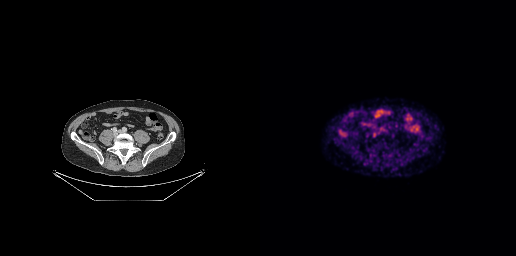
Only PSMA-avid lesion pieces thinner than 2 PET voxels on this slice (not listed).